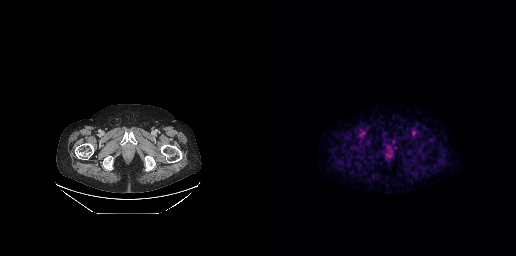
No tumor lesions annotated on this slice.